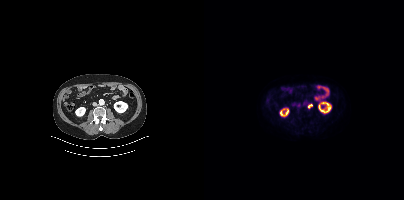
Coordinates are pixels of the whole 404×200 image, on the PET (right) panel. PSMA-avid tumor lesion bounding box (x0, y0)-(x1, y1): (308, 104)-(312, 108).